Technique: Paired axial CT (left) and PSMA PET (right), [68Ga]Ga-PSMA-11 tracer. PET matrix 200×200, 4.1 mm in-plane voxel size.
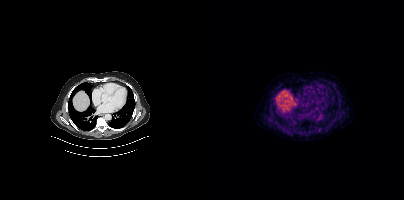
Findings: Coordinates are pixels of the whole 404×200 image, on the PET (right) panel. Small PSMA-avid focus (2 to 4 PET voxels across) near (center x, center y): (319, 129).